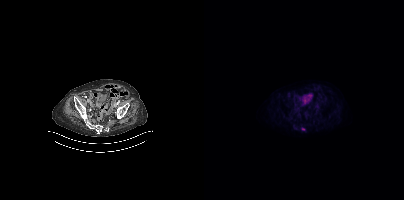
Coordinates are pixels of the whole 404×200 image, on the PET (right) panel. PSMA-avid tumor lesion bounding box (x1, y1, x2, y2): x1=301 y1=128 x2=305 y2=130.
modality: PSMA PET/CT | tracer: 18F | view: axial